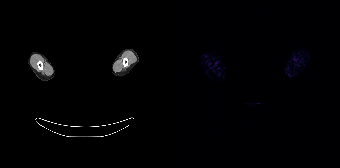
This slice has no annotated PSMA-avid lesion. A rectangular block over the head has been blanked out for de-identification. Two-panel axial: CT | PSMA PET, [68Ga]Ga-PSMA-11 tracer. Slice 192 of 195. PET matrix 168×168, 4.1 mm in-plane voxel size.